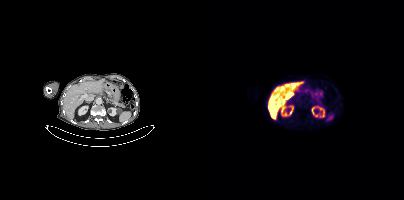
{"modality":"PSMA PET/CT","view":"axial","tracer":"[18F]PSMA-1007","image_size":[404,200],"boxes_on":"pet_panel","coord_format":"x0,y0,x1,y1","psma_avid_lesions":false}